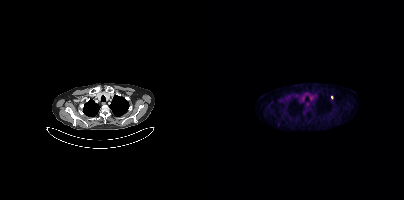
Coordinates are pixels of the whole 404×200 image, on the PET (right) panel. (showing 1 of 2 foci) Small PSMA-avid focus (2 to 4 PET voxels across) near (center x, center y): (331, 97).
modality: PSMA PET/CT | tracer: 18F | view: axial | PET matrix: 200×200